Technique: Left: CT. Right: PSMA PET, same axial level, 18F tracer. slice 173 of 299.
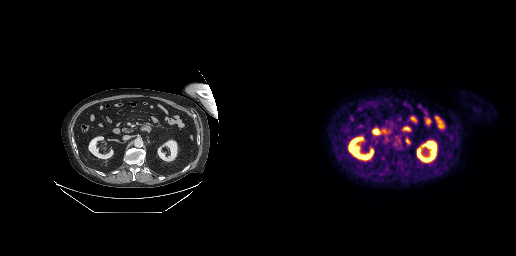
Findings: Coordinates are pixels of the whole 516×256 image, on the PET (right) panel. PSMA-avid tumor lesion bounding box (x0, y0)-(x1, y1): (405, 138)-(410, 144).